Paired axial CT (left) and PSMA PET (right), [18F]PSMA-1007 tracer.
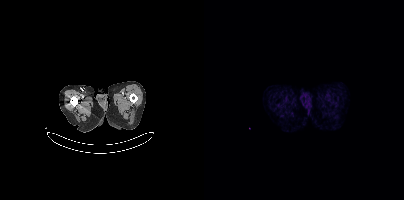
Negative for PSMA-avid disease on this slice.